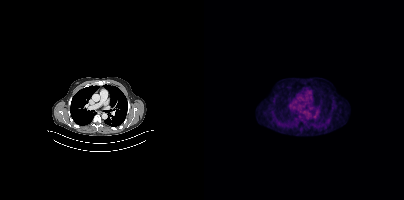
{"image_size":[404,200],"boxes_on":"pet_panel","coord_format":"x0,y0,x1,y1","psma_avid_lesions":false,"modality":"PSMA PET/CT","view":"axial","tracer":"18F"}